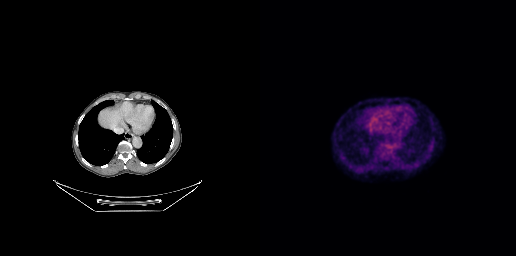
This slice has no annotated PSMA-avid lesion.
modality: PSMA PET/CT | tracer: 18F-PSMA | view: axial | PET matrix: 256×256